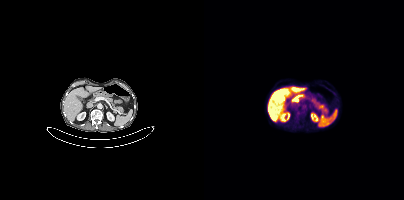
{"modality":"PSMA PET/CT","view":"axial","tracer":"18F","image_size":[404,200],"boxes_on":"pet_panel","coord_format":"x0,y0,x1,y1","psma_avid_lesions":false}